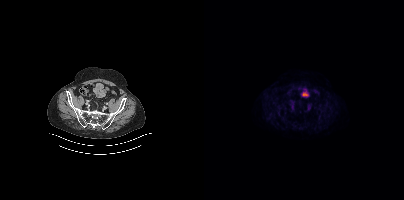
- Two-panel axial: CT | PSMA PET, [18F]PSMA-1007 tracer
- acquired on Siemens Biograph mCT Flow 20
- slice 113 of 413
- PET matrix 200×200, 4.1 mm in-plane voxel size
Findings: This slice has no annotated PSMA-avid lesion.